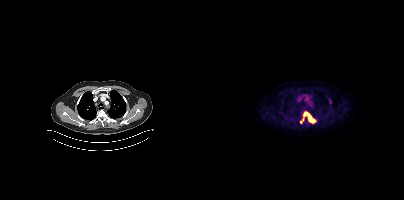
{"modality":"PSMA PET/CT","view":"axial","tracer":"18F","image_size":[404,200],"boxes_on":"pet_panel","coord_format":"x0,y0,x1,y1","partial":true,"lesion_bboxes":[[303,111,315,122],[300,118,303,123]],"small_foci_centers":[[330,102]]}